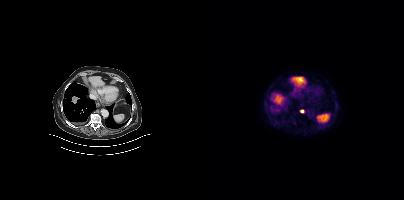
Coordinates are pixels of the whole 404×200 image, on the PET (right) panel. Small PSMA-avid focus (2 to 4 PET voxels across) near (center x, center y): (301, 111). Paired axial CT (left) and PSMA PET (right), [18F]PSMA-1007 tracer. Acquired on Siemens Biograph mCT Flow 20.